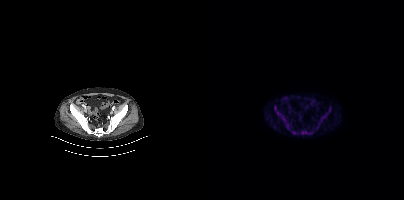
Coordinates are pixels of the whole 404×200 image, on the PET (right) panel. PSMA-avid tumor lesion bounding boxes (x1, y1, x2, y2): x1=275 y1=108 x2=288 y2=128 | x1=316 y1=108 x2=330 y2=129 | x1=301 y1=130 x2=312 y2=134 | x1=292 y1=131 x2=296 y2=134.